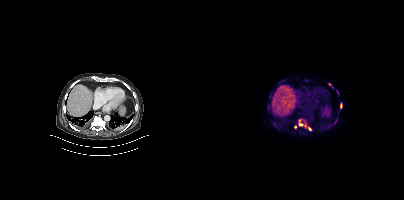
{"image_size":[404,200],"boxes_on":"pet_panel","coord_format":"x0,y0,x1,y1","lesion_bboxes":[[298,118,311,130],[340,103,341,108]],"small_foci_centers":[[295,126],[329,84]],"modality":"PSMA PET/CT","view":"axial","tracer":"[18F]PSMA-1007"}